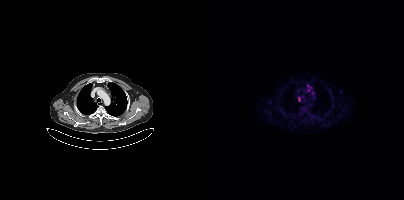
Findings: Coordinates are pixels of the whole 404×200 image, on the PET (right) panel. (showing 1 of 2 foci) PSMA-avid tumor lesion bounding box (x1, y1, x2, y2): x1=307 y1=84 x2=312 y2=91.
Technique: Paired axial CT (left) and PSMA PET (right), 18F tracer. slice position z = -284 mm.